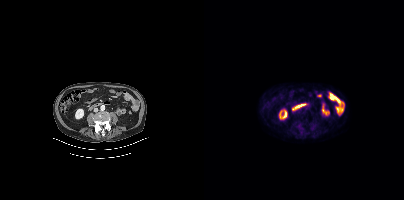
Two-panel axial: CT | PSMA PET, 18F tracer. PET matrix 200×200, 4.1 mm in-plane voxel size. No PSMA-avid tumor lesions on this slice.